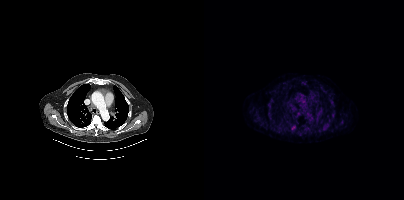
Coordinates are pixels of the whole 404×200 image, on the PET (right) panel. Small PSMA-avid focus (2 to 4 PET voxels across) near (center x, center y): (293, 128). Left: CT. Right: PSMA PET, same axial level, 18F-PSMA tracer. PET matrix 200×200, 4.1 mm in-plane voxel size.